Two-panel axial: CT | PSMA PET, [18F]PSMA-1007 tracer. Acquired on GE Discovery 690. Slice 219 of 263.
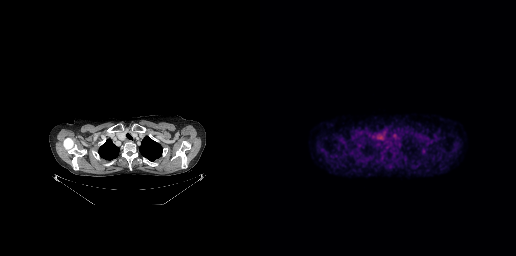
Negative for PSMA-avid disease on this slice.